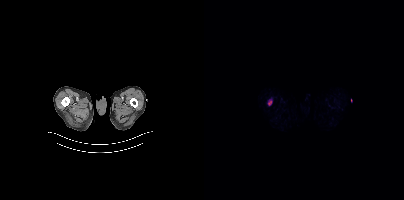
Left: CT. Right: PSMA PET, same axial level, [18F]PSMA-1007 tracer. Slice position z = -920 mm. Coordinates are pixels of the whole 404×200 image, on the PET (right) panel. PSMA-avid tumor lesion bounding box (x0, y0)-(x1, y1): (268, 100)-(271, 105).